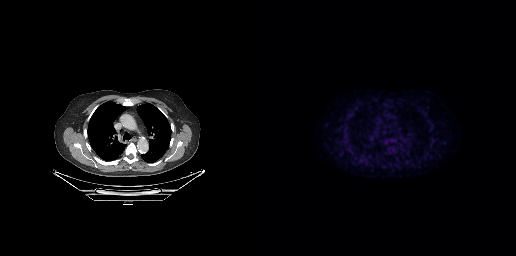
Technique: Left: CT. Right: PSMA PET, same axial level, 18F-PSMA tracer. slice 205 of 263. PET matrix 256×256, 2.7 mm in-plane voxel size.
Findings: No PSMA-avid tumor lesions on this slice.